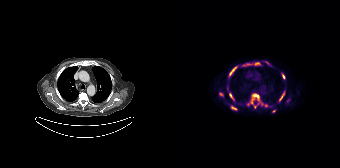
Left: CT. Right: PSMA PET, same axial level, [18F]PSMA-1007 tracer. Acquired on Siemens Biograph 64-4R TruePoint. Slice 124 of 165.
Coordinates are pixels of the whole 340×168 image, on the PET (right) panel. PSMA-avid tumor lesion bounding boxes (partial; 2 more foci not listed):
| # | x0 | y0 | x1 | y1 |
|---|---|---|---|---|
| 1 | 250 | 93 | 262 | 104 |
| 2 | 229 | 66 | 237 | 76 |
| 3 | 279 | 91 | 284 | 101 |
| 4 | 229 | 93 | 234 | 100 |
| 5 | 231 | 106 | 237 | 110 |
| 6 | 282 | 73 | 285 | 79 |
| 7 | 255 | 62 | 259 | 64 |
Small PSMA-avid foci (2 to 4 PET voxels across) near (center x, center y): (221, 94); (255, 107); (248, 104); (266, 105); (274, 111).